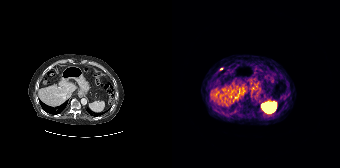
modality: PSMA PET/CT | tracer: 68Ga | view: axial
Only PSMA-avid lesion pieces thinner than 2 PET voxels on this slice (not listed).